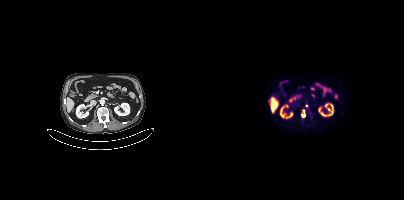
Technique: Paired axial CT (left) and PSMA PET (right), 18F tracer. slice position z = -1225 mm. PET matrix 200×200, 4.1 mm in-plane voxel size.
Findings: Coordinates are pixels of the whole 404×200 image, on the PET (right) panel. (showing 1 of 2 foci) Small PSMA-avid focus (2 to 4 PET voxels across) near (center x, center y): (303, 111).